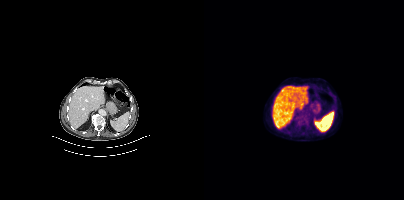
Negative for PSMA-avid disease on this slice.